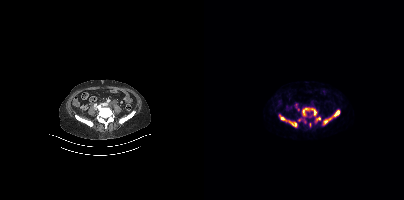
Coordinates are pixels of the whole 404×200 image, on the PET (right) panel. (showing 6 of 9 foci) PSMA-avid tumor lesion bounding boxes (x0,y0,x1,y1): [302,107,317,117]; [278,114,297,127]; [322,110,339,125]; [301,118,305,123]; [315,117,320,119]; [309,123,311,127]. Left: CT. Right: PSMA PET, same axial level, 68Ga tracer. Slice 128 of 397. PET matrix 200×200, 4.1 mm in-plane voxel size.